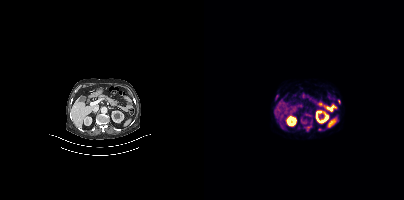
Coordinates are pixels of the whole 404×200 image, on the PET (right) panel. (showing 3 of 4 foci) PSMA-avid tumor lesion bounding boxes (x1, y1, x2, y2): x1=305 y1=126 x2=310 y2=130 / x1=275 y1=95 x2=278 y2=99. Small PSMA-avid focus (2 to 4 PET voxels across) near (center x, center y): (319, 129).